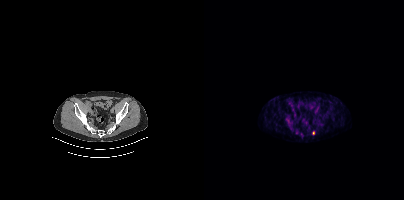
Coordinates are pixels of the whole 404×200 image, on the PET (right) panel. Small PSMA-avid focus (2 to 4 PET voxels across) near (center x, center y): (313, 133).